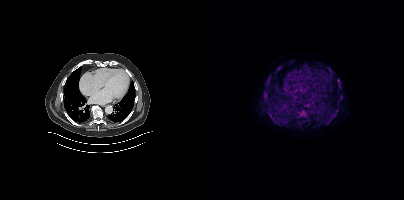
{"modality":"PSMA PET/CT","view":"axial","tracer":"[18F]PSMA-1007","image_size":[404,200],"boxes_on":"pet_panel","coord_format":"x0,y0,x1,y1","lesion_bboxes":[[298,109,307,116],[326,113,336,123],[265,80,270,86],[268,112,273,118],[275,120,280,125],[264,96,267,101],[338,97,342,101],[338,84,341,88],[277,67,280,71]],"small_foci_centers":[[269,77],[305,65],[329,69],[308,123]]}